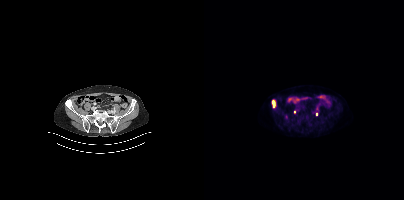
{"modality":"PSMA PET/CT","view":"axial","tracer":"18F-PSMA","image_size":[404,200],"boxes_on":"pet_panel","coord_format":"x0,y0,x1,y1","lesion_bboxes":[[272,100,274,107]],"small_foci_centers":[[316,114],[294,111]]}